Two-panel axial: CT | PSMA PET, 18F tracer.
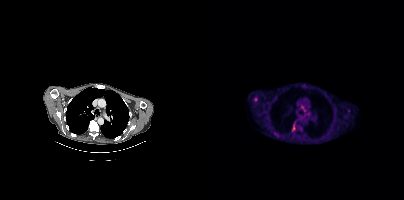
Coordinates are pixels of the whole 404×200 image, on the PET (right) panel. PSMA-avid tumor lesion bounding boxes:
| # | x0 | y0 | x1 | y1 |
|---|---|---|---|---|
| 1 | 292 | 121 | 296 | 131 |
| 2 | 254 | 97 | 257 | 101 |
Small PSMA-avid foci (2 to 4 PET voxels across) near (center x, center y): (348, 110); (304, 110); (302, 106); (308, 113).